modality: PSMA PET/CT | tracer: 18F | view: axial | PET matrix: 200×200
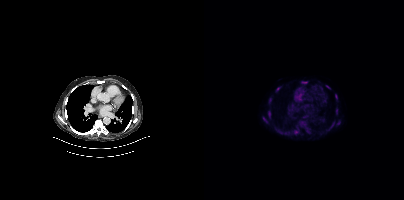
Coordinates are pixels of the whole 404×200 image, on the PET (right) panel. (showing 8 of 9 foci) PSMA-avid tumor lesion bounding boxes (x0, y0)-(x1, y1): (299, 121)-(307, 128); (268, 111)-(270, 117); (269, 98)-(271, 103); (263, 117)-(267, 122); (302, 81)-(307, 83); (335, 94)-(337, 99). Small PSMA-avid foci (2 to 4 PET voxels across) near (center x, center y): (277, 88); (329, 87).